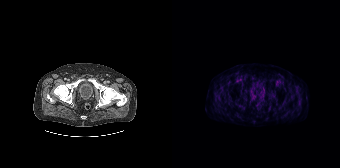
{"modality":"PSMA PET/CT","view":"axial","tracer":"[18F]PSMA-1007","image_size":[340,168],"boxes_on":"pet_panel","coord_format":"x0,y0,x1,y1","psma_avid_lesions":false}